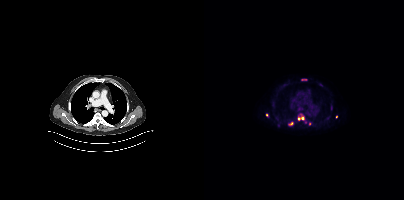
Coordinates are pixels of the whole 404×200 image, on the PET (right) panel. PSMA-avid tumor lesion bounding boxes (partial; 1 more focus not listed):
| # | x0 | y0 | x1 | y1 |
|---|---|---|---|---|
| 1 | 298 | 116 | 304 | 120 |
| 2 | 288 | 122 | 292 | 125 |
| 3 | 301 | 79 | 306 | 80 |
Small PSMA-avid foci (2 to 4 PET voxels across) near (center x, center y): (267, 115); (336, 116).
Two-panel axial: CT | PSMA PET, 18F tracer. Acquired on Siemens Biograph mCT Flow 20. Slice position z = -320 mm.